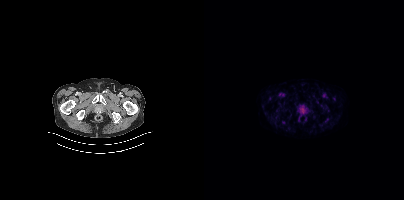
- Paired axial CT (left) and PSMA PET (right), [18F]PSMA-1007 tracer
- PET matrix 200×200, 4.1 mm in-plane voxel size
Findings: Negative for PSMA-avid disease on this slice.